modality: PSMA PET/CT | tracer: [18F]PSMA-1007 | view: axial
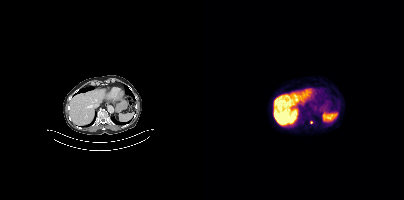
Coordinates are pixels of the whole 404×200 image, on the PET (right) panel. Small PSMA-avid focus (2 to 4 PET voxels across) near (center x, center y): (311, 122).